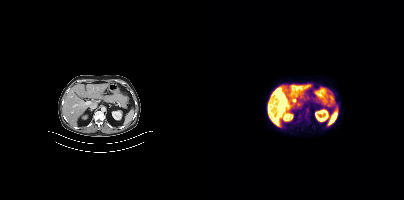
Two-panel axial: CT | PSMA PET, 18F tracer. Acquired on Siemens Biograph mCT Flow 20. PET matrix 200×200, 4.1 mm in-plane voxel size. This slice has no annotated PSMA-avid lesion.